Left: CT. Right: PSMA PET, same axial level, 18F-PSMA tracer. Acquired on Siemens Biograph mCT Flow 20. Slice position z = -1616 mm.
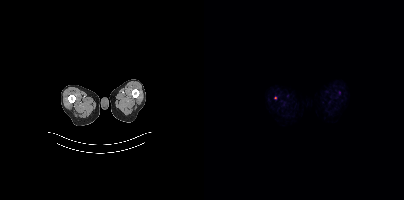
Coordinates are pixels of the whole 404×200 image, on the PET (right) panel. Small PSMA-avid focus (2 to 4 PET voxels across) near (center x, center y): (275, 97).